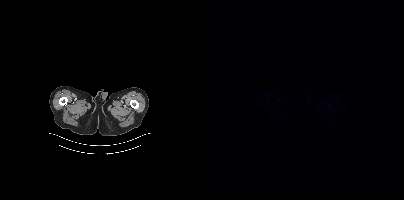
modality: PSMA PET/CT | tracer: 18F | view: axial
No PSMA-avid tumor lesions on this slice.